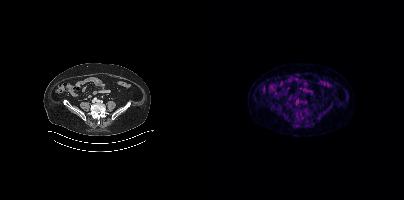
Technique: Paired axial CT (left) and PSMA PET (right), 18F tracer. PET matrix 200×200, 4.1 mm in-plane voxel size.
Findings: No tumor lesions annotated on this slice.